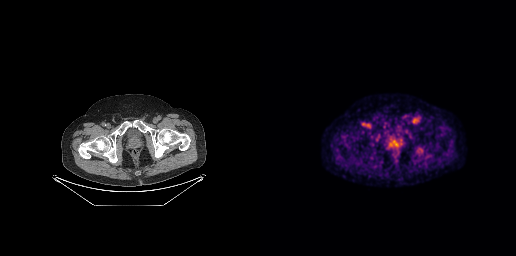
Left: CT. Right: PSMA PET, same axial level, [18F]PSMA-1007 tracer. Acquired on GE Discovery 690. Slice position z = -730 mm. PET matrix 256×256, 2.7 mm in-plane voxel size. Negative for PSMA-avid disease on this slice.